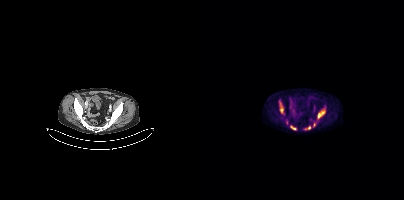
Coordinates are pixels of the whole 404×200 image, on the PET (right) panel. (showing 4 of 7 foci) PSMA-avid tumor lesion bounding boxes (x0,y0,x1,y1): [317,107,325,118], [279,101,283,113], [290,126,296,130]. Small PSMA-avid focus (2 to 4 PET voxels across) near (center x, center y): (309, 127).